Paired axial CT (left) and PSMA PET (right), [18F]PSMA-1007 tracer. Acquired on Siemens Biograph mCT Flow 20. Slice position z = -176 mm.
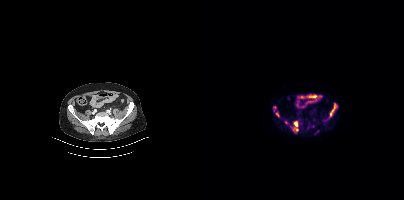
Coordinates are pixels of the whole 404×200 image, on the PET (right) panel. PSMA-avid tumor lesion bounding boxes (partial; 2 more foci not listed):
| # | x0 | y0 | x1 | y1 |
|---|---|---|---|---|
| 1 | 330 | 104 | 335 | 115 |
| 2 | 294 | 121 | 297 | 126 |
Small PSMA-avid foci (2 to 4 PET voxels across) near (center x, center y): (296, 129); (277, 114).